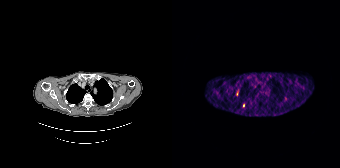
Findings: Coordinates are pixels of the whole 340×168 image, on the PET (right) panel. PSMA-avid tumor lesion bounding box (x0, y0)-(x1, y1): (236, 91)-(238, 95). Small PSMA-avid focus (2 to 4 PET voxels across) near (center x, center y): (243, 105).
- Left: CT. Right: PSMA PET, same axial level, 68Ga-PSMA tracer